Paired axial CT (left) and PSMA PET (right), 18F-PSMA tracer. Slice position z = -142 mm. PET matrix 200×200, 4.1 mm in-plane voxel size.
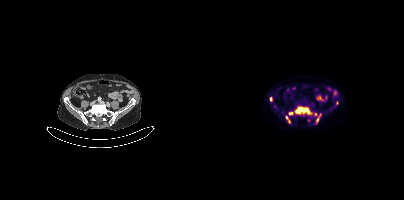
Coordinates are pixels of the whole 404×200 image, on the PET (right) panel. PSMA-avid tumor lesion bounding boxes:
| # | x0 | y0 | x1 | y1 |
|---|---|---|---|---|
| 1 | 295 | 106 | 312 | 114 |
| 2 | 316 | 114 | 320 | 123 |
| 3 | 286 | 116 | 290 | 122 |
| 4 | 289 | 112 | 293 | 114 |
| 5 | 270 | 97 | 272 | 101 |
Small PSMA-avid foci (2 to 4 PET voxels across) near (center x, center y): (337, 103); (315, 114).